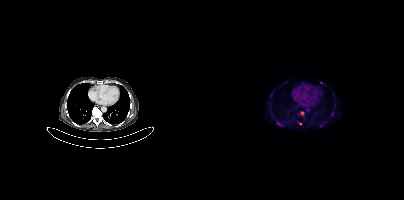
{"modality":"PSMA PET/CT","view":"axial","tracer":"18F","image_size":[404,200],"boxes_on":"pet_panel","coord_format":"x0,y0,x1,y1","partial":true,"lesion_bboxes":[[277,122,281,125],[332,112,333,116]],"small_foci_centers":[[300,123],[321,82]]}